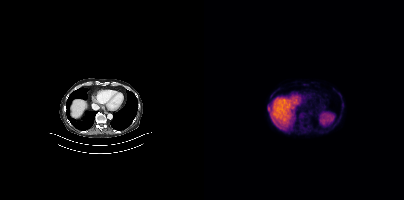
{"modality":"PSMA PET/CT","view":"axial","tracer":"18F","image_size":[404,200],"boxes_on":"pet_panel","coord_format":"x0,y0,x1,y1","partial":true,"lesion_bboxes":[[300,113,306,120]],"small_foci_centers":[[268,109],[306,116]]}